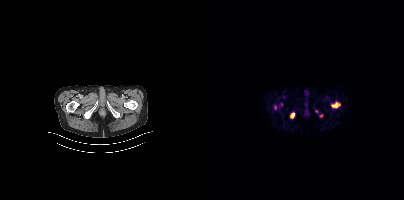
Coordinates are pixels of the whole 404×200 image, on the PET (right) panel. PSMA-avid tumor lesion bounding boxes (x0, y0)-(x1, y1): (332, 103)-(339, 107); (291, 113)-(294, 117). Small PSMA-avid focus (2 to 4 PET voxels across) near (center x, center y): (316, 111).